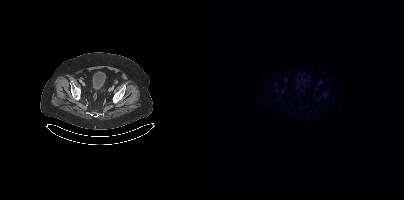
Coordinates are pixels of the whole 404×200 image, on the PET (right) panel. Small PSMA-avid focus (2 to 4 PET voxels across) near (center x, center y): (325, 94).